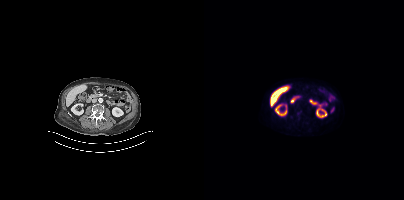
Findings: Only PSMA-avid lesion pieces thinner than 2 PET voxels on this slice (not listed).
- Left: CT. Right: PSMA PET, same axial level, 18F-PSMA tracer
- acquired on Siemens Biograph mCT Flow 20
- slice position z = -774 mm
- PET matrix 200×200, 4.1 mm in-plane voxel size